Left: CT. Right: PSMA PET, same axial level, 68Ga-PSMA tracer. PET matrix 168×168, 4.1 mm in-plane voxel size.
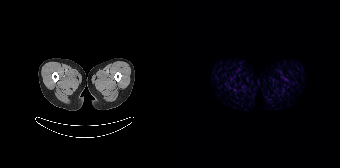
This slice has no annotated PSMA-avid lesion.